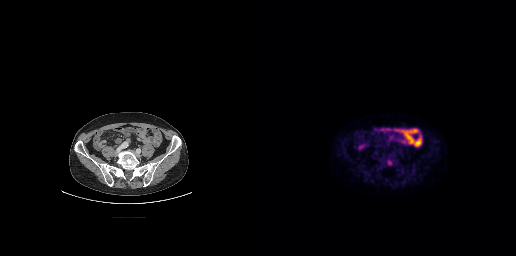
Findings: Coordinates are pixels of the whole 516×256 image, on the PET (right) panel. PSMA-avid tumor lesion bounding box (x0,y0,x1,y1): [385,157,393,166].
- Paired axial CT (left) and PSMA PET (right), 18F-PSMA tracer
- slice 94 of 263